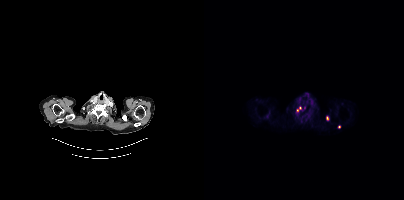
- Paired axial CT (left) and PSMA PET (right), 68Ga tracer
- slice 345 of 409
Findings: Coordinates are pixels of the whole 404×200 image, on the PET (right) panel. (showing 3 of 4 foci) PSMA-avid tumor lesion bounding boxes (x0,y0,x1,y1): [297,107,301,111], [326,116,328,120]. Small PSMA-avid focus (2 to 4 PET voxels across) near (center x, center y): (339, 126).